- Two-panel axial: CT | PSMA PET, [18F]PSMA-1007 tracer
- slice 190 of 438
- PET matrix 200×200, 4.1 mm in-plane voxel size
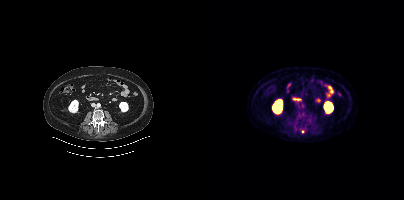
Findings: Coordinates are pixels of the whole 404×200 image, on the PET (right) panel. Small PSMA-avid focus (2 to 4 PET voxels across) near (center x, center y): (302, 131).